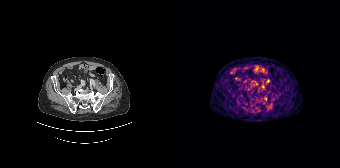
Coordinates are pixels of the whole 340×168 image, on the PET (right) panel. Small PSMA-avid focus (2 to 4 PET voxels across) near (center x, center y): (265, 98).